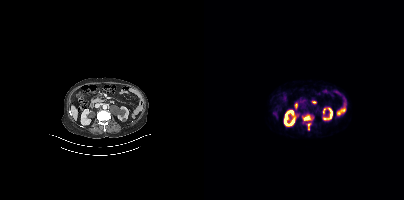
{"image_size":[404,200],"boxes_on":"pet_panel","coord_format":"x0,y0,x1,y1","partial":true,"lesion_bboxes":[[304,116,312,120],[307,123,311,129]],"modality":"PSMA PET/CT","view":"axial","tracer":"68Ga"}